modality: PSMA PET/CT | tracer: [18F]PSMA-1007 | view: axial | PET matrix: 200×200
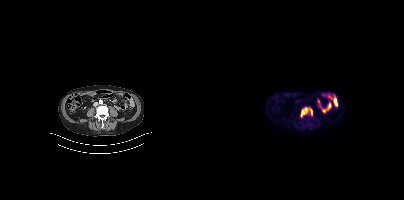
Coordinates are pixels of the whole 404×200 image, on the PET (right) panel. PSMA-avid tumor lesion bounding box (x0,y0,x1,y1): [300,107,312,116].